- Two-panel axial: CT | PSMA PET, [18F]PSMA-1007 tracer
- acquired on Siemens Biograph mCT Flow 20
- PET matrix 200×200, 4.1 mm in-plane voxel size
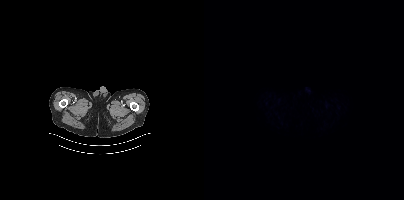
Findings: No tumor lesions annotated on this slice.